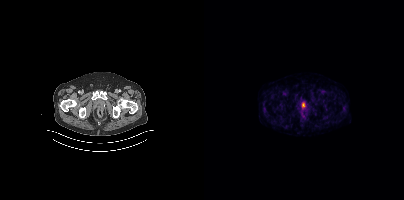
{"modality":"PSMA PET/CT","view":"axial","tracer":"68Ga-PSMA","image_size":[404,200],"boxes_on":"pet_panel","coord_format":"x0,y0,x1,y1","psma_avid_lesions":false}